Technique: Paired axial CT (left) and PSMA PET (right), [18F]PSMA-1007 tracer. acquired on Siemens Biograph mCT Flow 20. slice position z = 180 mm.
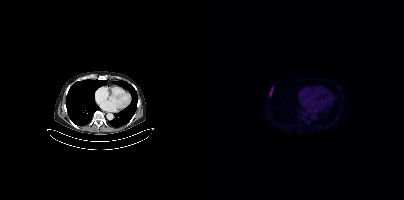
Findings: Coordinates are pixels of the whole 404×200 image, on the PET (right) panel. PSMA-avid tumor lesion bounding box (x0,y0,x1,y1): [270,87,272,95].